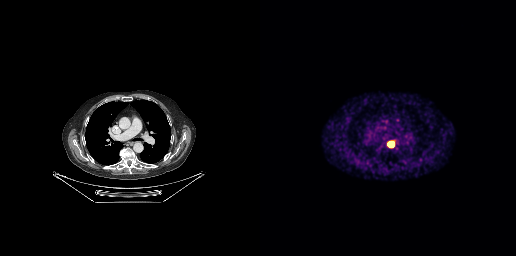
Paired axial CT (left) and PSMA PET (right), [68Ga]Ga-PSMA-11 tracer. Slice position z = -379 mm.
Coordinates are pixels of the whole 516×256 image, on the PET (right) panel. PSMA-avid tumor lesion bounding boxes:
| # | x0 | y0 | x1 | y1 |
|---|---|---|---|---|
| 1 | 388 | 142 | 393 | 146 |